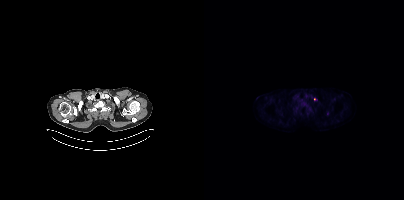
Coordinates are pixels of the whole 404×200 image, on the PET (right) panel. Small PSMA-avid focus (2 to 4 PET voxels across) near (center x, center y): (314, 99). Left: CT. Right: PSMA PET, same axial level, 18F-PSMA tracer. Acquired on Siemens Biograph mCT Flow 20. Slice position z = -915 mm.